Paired axial CT (left) and PSMA PET (right), 18F tracer. Acquired on Siemens Biograph mCT Flow 20. PET matrix 200×200, 4.1 mm in-plane voxel size.
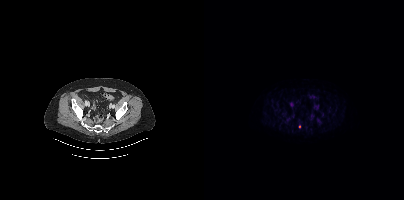
Coordinates are pixels of the whole 404×200 image, on the PET (right) panel. Small PSMA-avid focus (2 to 4 PET voxels across) near (center x, center y): (299, 126).